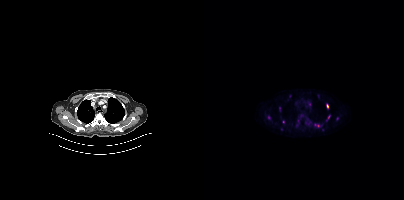
{"modality":"PSMA PET/CT","view":"axial","tracer":"18F","image_size":[404,200],"boxes_on":"pet_panel","coord_format":"x0,y0,x1,y1","partial":true,"lesion_bboxes":[[327,104,328,108]],"small_foci_centers":[[318,125],[283,121]]}